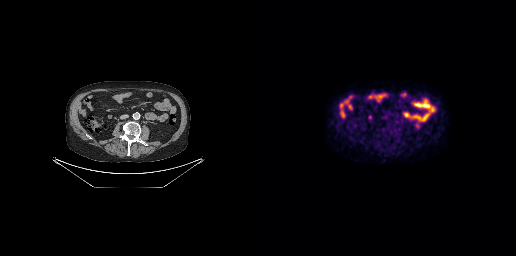
{"modality":"PSMA PET/CT","view":"axial","tracer":"18F","image_size":[516,256],"boxes_on":"pet_panel","coord_format":"x0,y0,x1,y1","psma_avid_lesions":false}